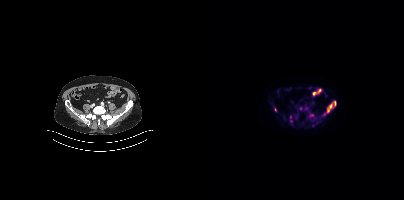
modality: PSMA PET/CT | tracer: 18F | view: axial
Coordinates are pixels of the whole 404×200 image, on the PET (right) panel. (showing 5 of 8 foci) PSMA-avid tumor lesion bounding box (x0,y0,x1,y1): [327,101,336,112]. Small PSMA-avid foci (2 to 4 PET voxels across) near (center x, center y): (311, 115), (275, 109), (300, 108), (305, 108).